Technique: Left: CT. Right: PSMA PET, same axial level, 18F tracer. slice position z = 163 mm.
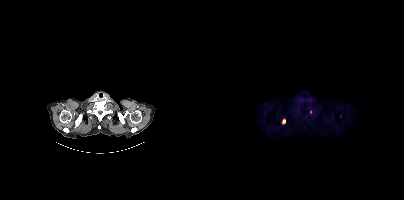
Findings: Coordinates are pixels of the whole 404×200 image, on the PET (right) panel. (showing 2 of 3 foci) Small PSMA-avid foci (2 to 4 PET voxels across) near (center x, center y): (284, 120) (310, 111).